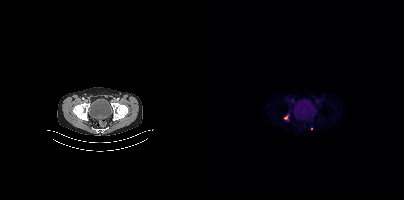
- Two-panel axial: CT | PSMA PET, 18F tracer
- slice position z = -840 mm
- PET matrix 200×200, 4.1 mm in-plane voxel size
Findings: Coordinates are pixels of the whole 404×200 image, on the PET (right) panel. Small PSMA-avid foci (2 to 4 PET voxels across) near (center x, center y): (285, 117); (311, 128).